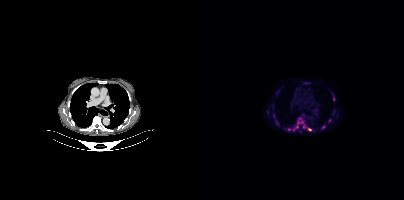
Coordinates are pixels of the whole 404×200 image, on the PET (right) panel. PSMA-avid tumor lesion bounding boxes (partial; 1 more focus not listed):
| # | x0 | y0 | x1 | y1 |
|---|---|---|---|---|
| 1 | 292 | 118 | 312 | 131 |
| 2 | 273 | 113 | 274 | 117 |
Small PSMA-avid foci (2 to 4 PET voxels across) near (center x, center y): (289, 129); (333, 98); (323, 127); (267, 112); (329, 120); (276, 122).
Paired axial CT (left) and PSMA PET (right), [18F]PSMA-1007 tracer. Slice position z = 356 mm.